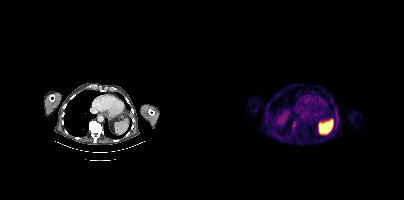
No tumor lesions annotated on this slice.
modality: PSMA PET/CT | tracer: 18F-PSMA | view: axial | PET matrix: 200×200